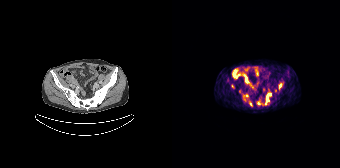
{"modality":"PSMA PET/CT","view":"axial","tracer":"68Ga-PSMA","image_size":[340,168],"boxes_on":"pet_panel","coord_format":"x0,y0,x1,y1","lesion_bboxes":[[265,93,271,104],[279,83,281,88]],"small_foci_centers":[[258,103],[250,104],[232,85],[246,95]]}